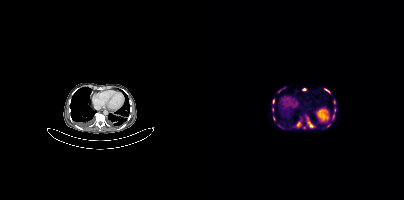
Coordinates are pixels of the whole 404×200 image, on the PET (right) panel. (showing 12 of 14 foci) PSMA-avid tumor lesion bounding boxes (x1, y1, x2, y2): x1=308 y1=121 x2=313 y2=127 | x1=324 y1=88 x2=330 y2=93 | x1=297 y1=122 x2=300 y2=126 | x1=332 y1=115 x2=334 y2=119. Small PSMA-avid foci (2 to 4 PET voxels across) near (center x, center y): (304, 89) | (334, 101) | (272, 109) | (334, 109) | (273, 118) | (273, 101) | (279, 91) | (328, 125).